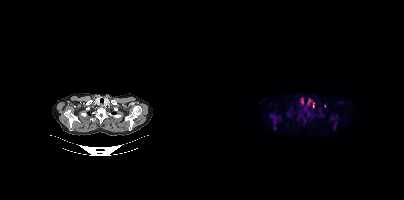
Two-panel axial: CT | PSMA PET, [18F]PSMA-1007 tracer. Slice position z = -281 mm.
Coordinates are pixels of the whole 404×200 image, on the PET (right) panel. PSMA-avid tumor lesion bounding boxes (partial; 3 more foci not listed):
| # | x0 | y0 | x1 | y1 |
|---|---|---|---|---|
| 1 | 270 | 114 | 277 | 124 |
| 2 | 333 | 122 | 336 | 129 |
| 3 | 313 | 103 | 314 | 107 |
Small PSMA-avid foci (2 to 4 PET voxels across) near (center x, center y): (274, 127); (336, 116).